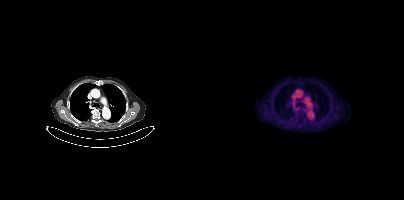
Findings: Only PSMA-avid lesion pieces thinner than 2 PET voxels on this slice (not listed).
- Paired axial CT (left) and PSMA PET (right), [18F]PSMA-1007 tracer
- PET matrix 200×200, 4.1 mm in-plane voxel size